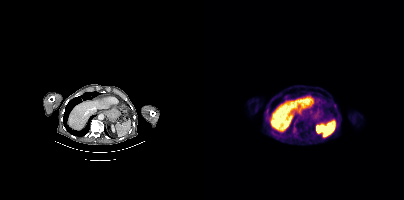
Findings: Coordinates are pixels of the whole 404×200 image, on the PET (right) panel. (showing 1 of 2 foci) Small PSMA-avid focus (2 to 4 PET voxels across) near (center x, center y): (300, 138).
- Two-panel axial: CT | PSMA PET, 18F tracer
- acquired on Siemens Biograph mCT Flow 20
- slice position z = -1124 mm